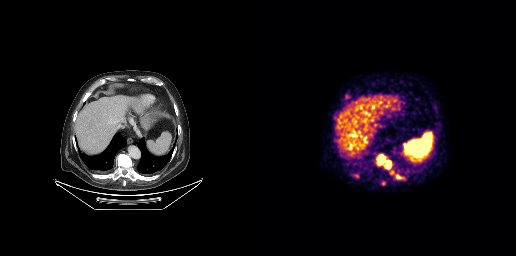
- Left: CT. Right: PSMA PET, same axial level, [68Ga]Ga-PSMA-11 tracer
- acquired on GE Discovery 690
- slice 165 of 263
Findings: Coordinates are pixels of the whole 516×256 image, on the PET (right) panel. PSMA-avid tumor lesion bounding boxes (x1, y1, x2, y2): x1=376 y1=153 x2=392 y2=169; x1=395 y1=174 x2=399 y2=178; x1=390 y1=170 x2=394 y2=174. Small PSMA-avid foci (2 to 4 PET voxels across) near (center x, center y): (347, 96); (383, 183).